Technique: Two-panel axial: CT | PSMA PET, 18F tracer. slice 303 of 423.
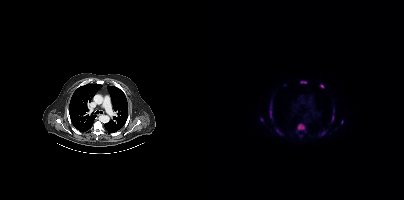
Findings: Coordinates are pixels of the whole 404×200 image, on the PET (right) panel. PSMA-avid tumor lesion bounding boxes (x0, y0)-(x1, y1): (296, 123)-(305, 132) / (269, 103)-(272, 118) / (276, 129)-(282, 134) / (300, 81)-(306, 83) / (320, 84)-(324, 88) / (332, 115)-(334, 121) / (321, 131)-(324, 135). Small PSMA-avid foci (2 to 4 PET voxels across) near (center x, center y): (261, 119) / (342, 121) / (300, 135) / (333, 110).